- Left: CT. Right: PSMA PET, same axial level, 18F-PSMA tracer
- slice 25 of 263
- PET matrix 256×256, 2.7 mm in-plane voxel size
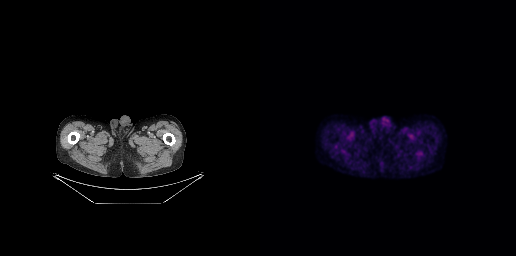
Findings: No PSMA-avid tumor lesions on this slice.